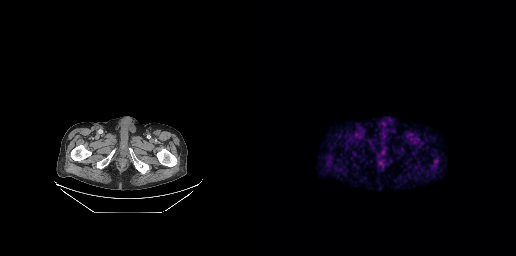
No tumor lesions annotated on this slice. Two-panel axial: CT | PSMA PET, 68Ga tracer. Slice 51 of 263.